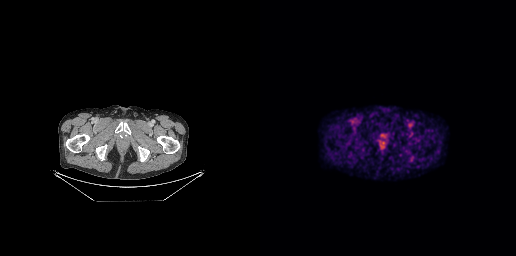
- Two-panel axial: CT | PSMA PET, [18F]PSMA-1007 tracer
- PET matrix 256×256, 2.7 mm in-plane voxel size
Findings: No tumor lesions annotated on this slice.